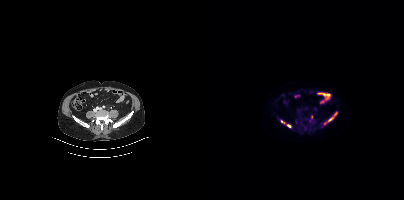
Findings: Coordinates are pixels of the whole 404×200 image, on the PET (right) panel. (showing 3 of 5 foci) PSMA-avid tumor lesion bounding box (x1, y1, x2, y2): x1=328 y1=112 x2=337 y2=121. Small PSMA-avid foci (2 to 4 PET voxels across) near (center x, center y): (288, 125); (282, 121).
- Left: CT. Right: PSMA PET, same axial level, [18F]PSMA-1007 tracer